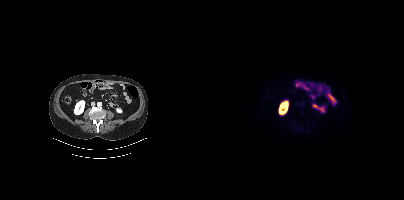
Negative for PSMA-avid disease on this slice.